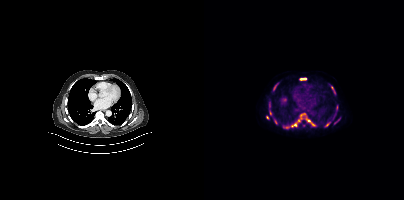
Technique: Left: CT. Right: PSMA PET, same axial level, 18F-PSMA tracer. PET matrix 200×200, 4.1 mm in-plane voxel size.
Findings: Coordinates are pixels of the whole 404×200 image, on the PET (right) panel. (showing 10 of 11 foci) PSMA-avid tumor lesion bounding boxes (x0,y0,x1,y1): [284,125,290,129] [273,83,277,89] [331,86,335,93] [300,78,306,79] [274,119,277,124] [296,119,300,122]. Small PSMA-avid foci (2 to 4 PET voxels across) near (center x, center y): (295, 125) (267, 117) (308, 120) (327, 124).